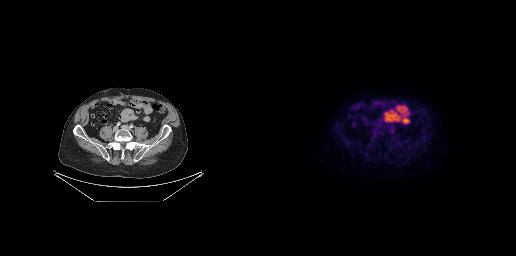
Coordinates are pixels of the whole 516×256 image, on the PET (right) panel. PSMA-avid tumor lesion bounding box (x0, y0)-(x1, y1): (390, 126)-(393, 132).